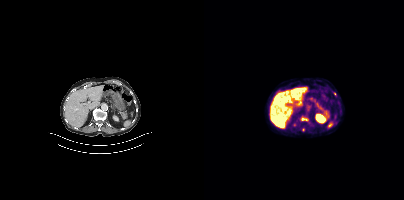
Coordinates are pixels of the whole 404×200 image, on the PET (right) panel. PSMA-avid tumor lesion bounding box (x0, y0)-(x1, y1): (302, 118)-(306, 120). Small PSMA-avid foci (2 to 4 PET voxels across) near (center x, center y): (303, 129) / (334, 93).